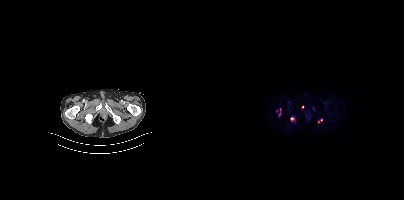
Paired axial CT (left) and PSMA PET (right), 18F tracer. Coordinates are pixels of the whole 404×200 image, on the PET (right) panel. (showing 3 of 4 foci) Small PSMA-avid foci (2 to 4 PET voxels across) near (center x, center y): (319, 121); (292, 118); (302, 106).